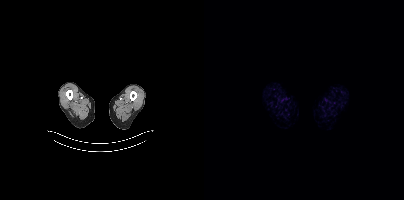
{"image_size":[404,200],"boxes_on":"pet_panel","coord_format":"x0,y0,x1,y1","psma_avid_lesions":false,"modality":"PSMA PET/CT","view":"axial","tracer":"[18F]PSMA-1007"}